- Left: CT. Right: PSMA PET, same axial level, 18F-PSMA tracer
- slice 103 of 397
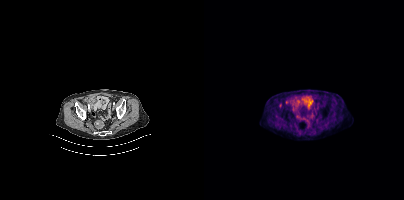
Findings: No tumor lesions annotated on this slice.